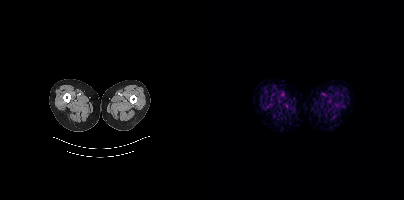
This slice has no annotated PSMA-avid lesion. Two-panel axial: CT | PSMA PET, 18F-PSMA tracer. Slice position z = -222 mm.